- Paired axial CT (left) and PSMA PET (right), [18F]PSMA-1007 tracer
- acquired on Siemens Biograph mCT Flow 20
- slice 134 of 435
- PET matrix 200×200, 4.1 mm in-plane voxel size
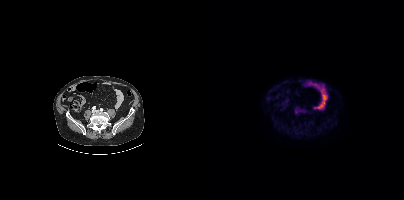
Findings: Only PSMA-avid lesion pieces thinner than 2 PET voxels on this slice (not listed).